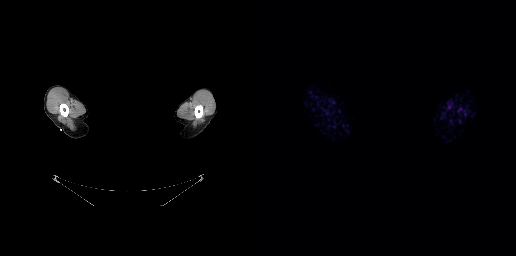
No PSMA-avid tumor lesions on this slice.
Head region blanked for anonymization (face removed).